Two-panel axial: CT | PSMA PET, [18F]PSMA-1007 tracer. Slice 80 of 444. PET matrix 200×200, 4.1 mm in-plane voxel size.
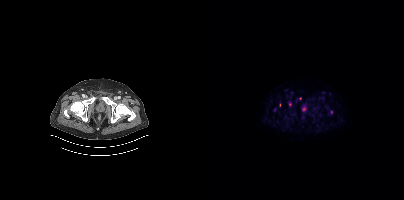
Coordinates are pixels of the whole 404×200 image, on the PET (right) panel. (showing 1 of 4 foci) Small PSMA-avid focus (2 to 4 PET voxels across) near (center x, center y): (300, 98).